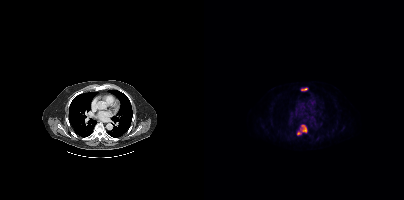
{"modality":"PSMA PET/CT","view":"axial","tracer":"18F","image_size":[404,200],"boxes_on":"pet_panel","coord_format":"x0,y0,x1,y1","lesion_bboxes":[[301,125,306,132],[301,88,307,90],[297,131,301,134]]}